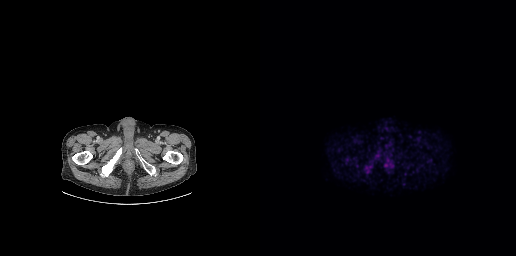
Two-panel axial: CT | PSMA PET, [18F]PSMA-1007 tracer. Acquired on GE Discovery 690.
Coordinates are pixels of the whole 516×256 image, on the PET (right) panel. PSMA-avid tumor lesion bounding boxes:
| # | x0 | y0 | x1 | y1 |
|---|---|---|---|---|
| 1 | 365 | 166 | 370 | 171 |
| 2 | 374 | 158 | 379 | 162 |